- Left: CT. Right: PSMA PET, same axial level, [18F]PSMA-1007 tracer
- acquired on Siemens Biograph mCT Flow 20
- slice 276 of 407
- PET matrix 200×200, 4.1 mm in-plane voxel size
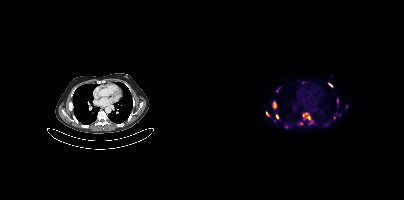
Findings: Coordinates are pixels of the whole 404×200 image, on the PET (right) panel. (showing 11 of 13 foci) PSMA-avid tumor lesion bounding boxes (x0,y0,x1,y1): [303,113,309,118], [274,102,275,107], [276,115,278,119]. Small PSMA-avid foci (2 to 4 PET voxels across) near (center x, center y): (337, 100), (330, 84), (267, 113), (277, 90), (346, 106), (334, 117), (300, 123), (311, 120).